- Paired axial CT (left) and PSMA PET (right), 18F-PSMA tracer
- PET matrix 200×200, 4.1 mm in-plane voxel size
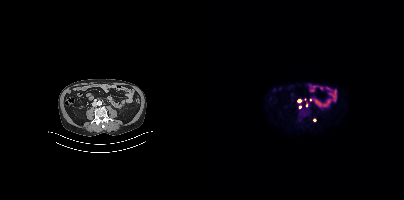
Findings: Coordinates are pixels of the whole 404×200 image, on the PET (right) panel. (showing 4 of 5 foci) Small PSMA-avid foci (2 to 4 PET voxels across) near (center x, center y): (299, 100); (310, 99); (314, 119); (299, 106).